Two-panel axial: CT | PSMA PET, 68Ga tracer. Slice position z = -1237 mm. PET matrix 168×168, 4.1 mm in-plane voxel size.
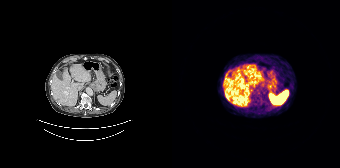
This slice has no annotated PSMA-avid lesion.